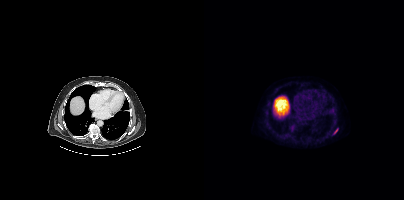
Coordinates are pixels of the whole 404×200 image, on the PET (right) panel. PSMA-avid tumor lesion bounding box (x0,y0,x1,y1): [334,129,337,133].